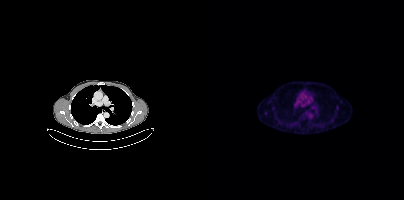
{"image_size":[404,200],"boxes_on":"pet_panel","coord_format":"x0,y0,x1,y1","lesion_bboxes":[[336,106,338,110]],"small_foci_centers":[[265,112]],"modality":"PSMA PET/CT","view":"axial","tracer":"18F"}